modality: PSMA PET/CT | tracer: 68Ga | view: axial | PET matrix: 168×168
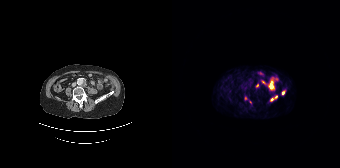
Coordinates are pixels of the whole 340×168 image, on the PET (right) panel. (showing 3 of 5 foci) PSMA-avid tumor lesion bounding box (x1, y1, x2, y2): x1=271 y1=95 x2=277 y2=100. Small PSMA-avid foci (2 to 4 PET voxels across) near (center x, center y): (283, 93) / (257, 85).